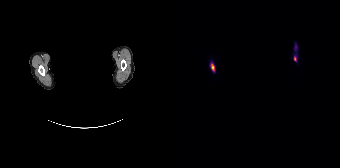
{"modality":"PSMA PET/CT","view":"axial","tracer":"18F","image_size":[340,168],"boxes_on":"pet_panel","coord_format":"x0,y0,x1,y1","lesion_bboxes":[[210,63,214,71],[294,43,297,51],[294,56,296,61]],"deidentification":"head region blacked out before release"}